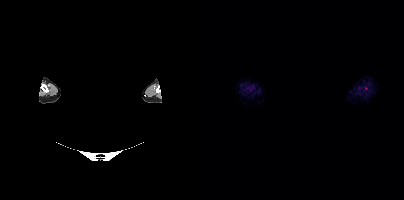
Technique: Left: CT. Right: PSMA PET, same axial level, 18F-PSMA tracer. slice position z = 278 mm.
Note: The head region is masked for de-identification.
Findings: No tumor lesions annotated on this slice.